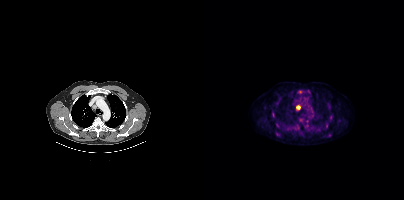
{"modality":"PSMA PET/CT","view":"axial","tracer":"18F-PSMA","image_size":[404,200],"boxes_on":"pet_panel","coord_format":"x0,y0,x1,y1","lesion_bboxes":[[296,105,300,109]],"small_foci_centers":[[300,92],[326,126]]}